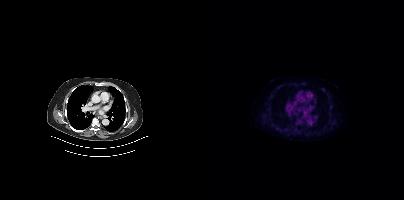
This slice has no annotated PSMA-avid lesion. Paired axial CT (left) and PSMA PET (right), 18F tracer. PET matrix 200×200, 4.1 mm in-plane voxel size.